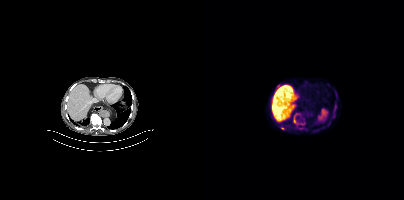
Coordinates are pixels of the whole 404×200 image, on the PET (right) panel. (showing 5 of 7 foci) PSMA-avid tumor lesion bounding box (x0, y0)-(x1, y1): (293, 113)-(298, 123). Small PSMA-avid foci (2 to 4 PET voxels across) near (center x, center y): (335, 107) / (282, 128) / (278, 86) / (334, 116).